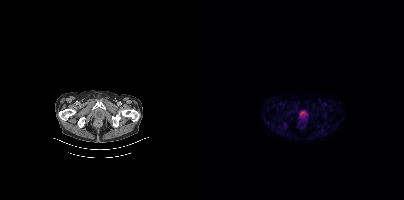
Findings: No PSMA-avid tumor lesions on this slice.
Technique: Left: CT. Right: PSMA PET, same axial level, 18F tracer. acquired on Siemens Biograph mCT Flow 20. PET matrix 200×200, 4.1 mm in-plane voxel size.